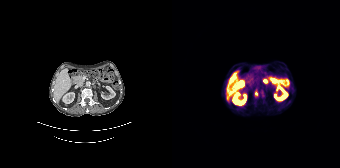
Technique: Two-panel axial: CT | PSMA PET, 68Ga-PSMA tracer. PET matrix 168×168, 4.1 mm in-plane voxel size.
Findings: Coordinates are pixels of the whole 340×168 image, on the PET (right) panel. PSMA-avid tumor lesion bounding box (x1, y1, x2, y2): x1=255 y1=90 x2=257 y2=96.